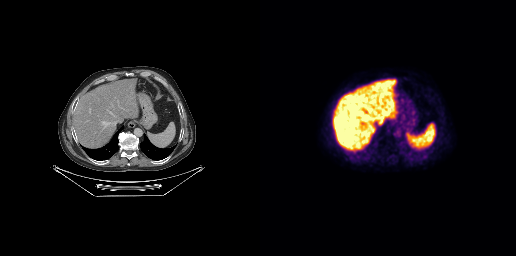
modality: PSMA PET/CT | tracer: [18F]PSMA-1007 | view: axial | PET matrix: 256×256
No tumor lesions annotated on this slice.